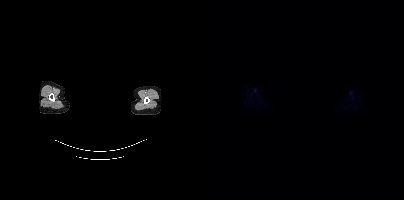
{"modality":"PSMA PET/CT","view":"axial","tracer":"18F","image_size":[404,200],"boxes_on":"pet_panel","coord_format":"x0,y0,x1,y1","de-identification":"head region blacked out before release","psma_avid_lesions":false}